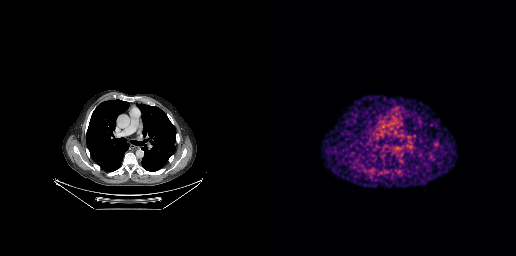
- Two-panel axial: CT | PSMA PET, 68Ga tracer
- PET matrix 256×256, 2.7 mm in-plane voxel size
Findings: Coordinates are pixels of the whole 516×256 image, on the PET (right) panel. PSMA-avid tumor lesion bounding box (x0,y0,x1,y1): [433,142,439,149].